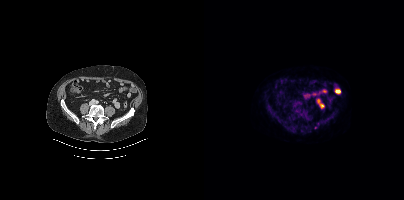
Only PSMA-avid lesion pieces thinner than 2 PET voxels on this slice (not listed).